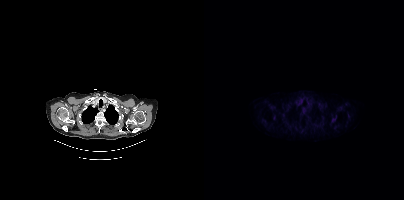
Technique: Left: CT. Right: PSMA PET, same axial level, 18F tracer. acquired on Siemens Biograph mCT Flow 20. slice position z = -897 mm. PET matrix 200×200, 4.1 mm in-plane voxel size.
Findings: Coordinates are pixels of the whole 404×200 image, on the PET (right) panel. Small PSMA-avid focus (2 to 4 PET voxels across) near (center x, center y): (333, 119).